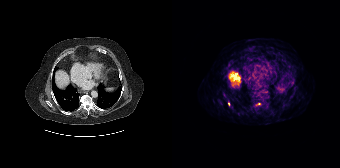
Coordinates are pixels of the whole 340×168 image, on the PET (right) panel. Small PSMA-avid foci (2 to 4 PET voxels across) near (center x, center y): (228, 103) / (258, 103).
modality: PSMA PET/CT | tracer: 68Ga-PSMA | view: axial | PET matrix: 168×168